Left: CT. Right: PSMA PET, same axial level, 18F-PSMA tracer. Acquired on Siemens Biograph mCT Flow 20. PET matrix 200×200, 4.1 mm in-plane voxel size.
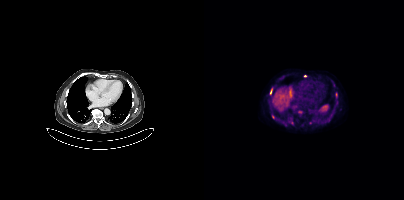
Coordinates are pixels of the whole 404×200 image, on the PET (right) panel. PSMA-avid tumor lesion bounding boxes (partial; 1 more focus not listed):
| # | x0 | y0 | x1 | y1 |
|---|---|---|---|---|
| 1 | 289 | 119 | 293 | 124 |
| 2 | 270 | 89 | 272 | 94 |
Small PSMA-avid foci (2 to 4 PET voxels across) near (center x, center y): (273, 116); (310, 122); (305, 75).